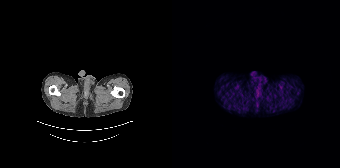
Technique: Paired axial CT (left) and PSMA PET (right), [68Ga]Ga-PSMA-11 tracer.
Findings: This slice has no annotated PSMA-avid lesion.